- Left: CT. Right: PSMA PET, same axial level, 18F tracer
- acquired on Siemens Biograph mCT Flow 20
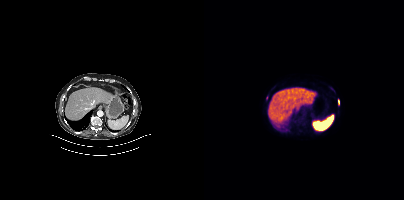
Findings: Coordinates are pixels of the whole 404×200 image, on the PET (right) panel. Small PSMA-avid foci (2 to 4 PET voxels across) near (center x, center y): (338, 101) | (266, 97).